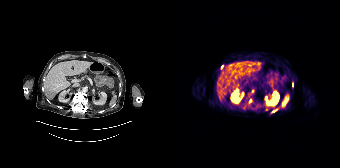
Paired axial CT (left) and PSMA PET (right), [68Ga]Ga-PSMA-11 tracer.
Coordinates are pixels of the whole 340×168 image, on the PET (right) panel. PSMA-avid tumor lesion bounding boxes:
| # | x0 | y0 | x1 | y1 |
|---|---|---|---|---|
| 1 | 272 | 110 | 276 | 112 |
Small PSMA-avid foci (2 to 4 PET voxels across) near (center x, center y): (250, 100); (252, 91); (221, 66); (292, 84).